Paired axial CT (left) and PSMA PET (right), [18F]PSMA-1007 tracer. Acquired on Siemens Biograph mCT Flow 20.
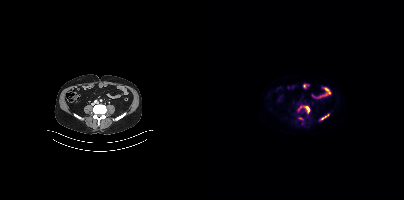
Coordinates are pixels of the whole 404×200 image, on the PET (right) panel. PSMA-avid tumor lesion bounding boxes:
| # | x0 | y0 | x1 | y1 |
|---|---|---|---|---|
| 1 | 298 | 105 | 310 | 113 |
| 2 | 320 | 114 | 329 | 120 |
Small PSMA-avid focus (2 to 4 PET voxels across) near (center x, center y): (300, 118).